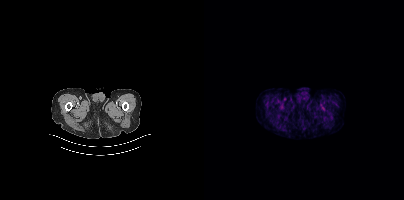
No PSMA-avid tumor lesions on this slice.